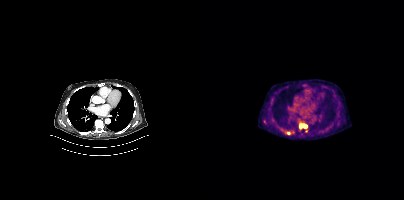
- Left: CT. Right: PSMA PET, same axial level, [18F]PSMA-1007 tracer
- PET matrix 200×200, 4.1 mm in-plane voxel size
Findings: Coordinates are pixels of the whole 404×200 image, on the PET (right) panel. (showing 2 of 3 foci) PSMA-avid tumor lesion bounding box (x1, y1, x2, y2): x1=300 y1=124 x2=306 y2=127. Small PSMA-avid focus (2 to 4 PET voxels across) near (center x, center y): (288, 133).